- Two-panel axial: CT | PSMA PET, [18F]PSMA-1007 tracer
- slice 61 of 395
- PET matrix 200×200, 4.1 mm in-plane voxel size
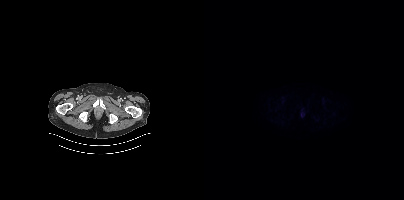
Findings: No PSMA-avid tumor lesions on this slice.